Technique: Paired axial CT (left) and PSMA PET (right), [18F]PSMA-1007 tracer. PET matrix 256×256, 2.7 mm in-plane voxel size.
Note: A rectangle over the head was blacked out to remove identifiable facial features.
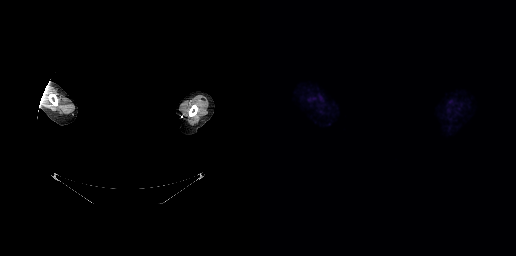
Findings: Negative for PSMA-avid disease on this slice.